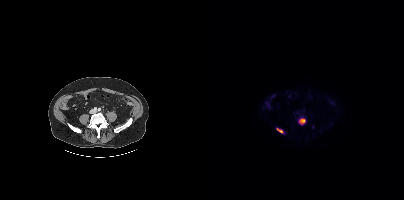
Coordinates are pixels of the whole 404×200 image, on the PET (right) panel. PSMA-avid tumor lesion bounding boxes (x0,y0,x1,y1): [299,118,305,124], [276,128,283,133].